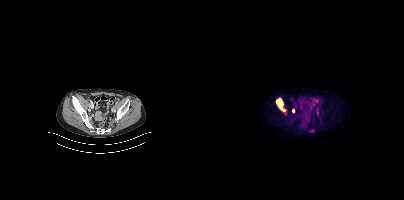
Two-panel axial: CT | PSMA PET, 18F tracer. Acquired on Siemens Biograph mCT Flow 20. Slice position z = -1429 mm. Coordinates are pixels of the whole 404×200 image, on the PET (right) panel. PSMA-avid tumor lesion bounding boxes (x0,y0,x1,y1): [276,98,286,112], [309,130,313,132]. Small PSMA-avid foci (2 to 4 PET voxels across) near (center x, center y): (293, 110), (317, 112).